Paired axial CT (left) and PSMA PET (right), 18F-PSMA tracer. Slice 245 of 415. PET matrix 200×200, 4.1 mm in-plane voxel size.
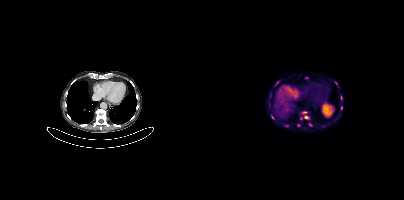
Coordinates are pixels of the whole 404×200 image, on the PET (right) panel. (showing 8 of 10 foci) PSMA-avid tumor lesion bounding boxes (x1, y1, x2, y2): x1=304 y1=116 x2=309 y2=118; x1=302 y1=111 x2=306 y2=113. Small PSMA-avid foci (2 to 4 PET voxels across) near (center x, center y): (341, 107); (272, 117); (341, 97); (277, 83); (310, 124); (298, 125).